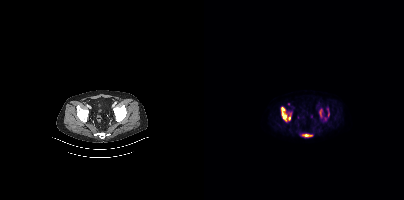
{"modality":"PSMA PET/CT","view":"axial","tracer":"18F-PSMA","image_size":[404,200],"boxes_on":"pet_panel","coord_format":"x0,y0,x1,y1","lesion_bboxes":[[281,107,286,121],[303,134,311,136],[319,109,321,116],[288,116,290,120]],"small_foci_centers":[[328,114]]}